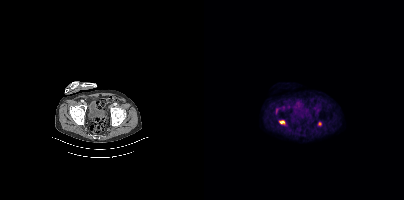
{"modality":"PSMA PET/CT","view":"axial","tracer":"[18F]PSMA-1007","image_size":[404,200],"boxes_on":"pet_panel","coord_format":"x0,y0,x1,y1","lesion_bboxes":[[279,120,285,124],[318,121,321,126]]}